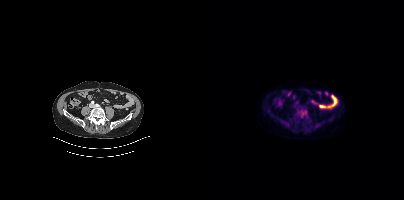
{"modality":"PSMA PET/CT","view":"axial","tracer":"18F-PSMA","image_size":[404,200],"boxes_on":"pet_panel","coord_format":"x0,y0,x1,y1","lesion_bboxes":[[298,109,306,117]]}